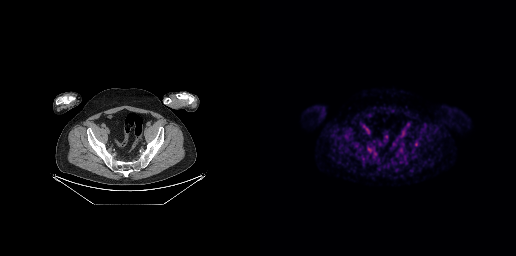
{"modality":"PSMA PET/CT","view":"axial","tracer":"18F-PSMA","image_size":[516,256],"boxes_on":"pet_panel","coord_format":"x0,y0,x1,y1","psma_avid_lesions":false}